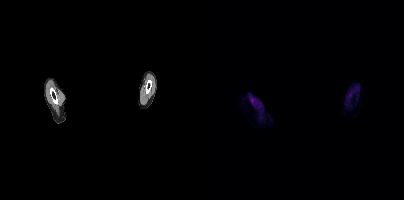
{"modality":"PSMA PET/CT","view":"axial","tracer":"[18F]PSMA-1007","image_size":[404,200],"boxes_on":"pet_panel","coord_format":"x0,y0,x1,y1","psma_avid_lesions":false,"deidentification":"head region blanked (face removed)"}